- Two-panel axial: CT | PSMA PET, 68Ga tracer
- acquired on Siemens Biograph 64-4R TruePoint
- slice 23 of 195
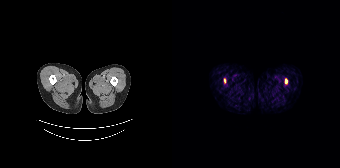
Findings: Coordinates are pixels of the whole 340×168 image, on the PET (right) panel. PSMA-avid tumor lesion bounding box (x0,y0,x1,y1): [285,79,287,83]. Small PSMA-avid focus (2 to 4 PET voxels across) near (center x, center y): (224, 80).